Technique: Paired axial CT (left) and PSMA PET (right), 18F tracer. slice position z = -878 mm.
Note: An anonymization step blacked out a rectangle over the head in this scan.
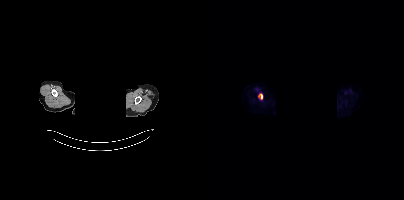
Findings: Coordinates are pixels of the whole 404×200 image, on the PET (right) panel. PSMA-avid tumor lesion bounding box (x0, y0)-(x1, y1): (258, 93)-(262, 99).